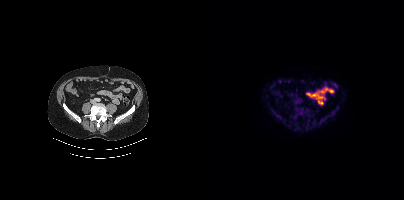
Coordinates are pixels of the whole 404×200 image, on the PET (right) panel. PSMA-avid tumor lesion bounding boxes (x1, y1, x2, y2): x1=295 y1=107 x2=306 y2=115 | x1=320 y1=115 x2=328 y2=123 | x1=296 y1=101 x2=301 y2=105 | x1=271 y1=107 x2=275 y2=112 | x1=331 y1=110 x2=335 y2=114. Small PSMA-avid focus (2 to 4 PET voxels across) near (center x, center y): (294, 119).